modality: PSMA PET/CT | tracer: 18F | view: axial
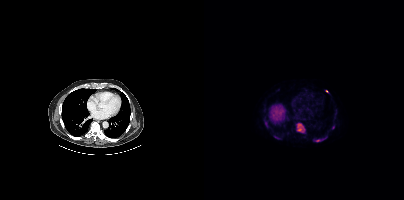
Coordinates are pixels of the whole 404×200 image, on the PET (right) panel. (showing 4 of 5 foci) PSMA-avid tumor lesion bounding boxes (x0, y0)-(x1, y1): (296, 123)-(305, 132) / (314, 139)-(323, 141) / (274, 136)-(280, 139). Small PSMA-avid focus (2 to 4 PET voxels across) near (center x, center y): (327, 91).